Paired axial CT (left) and PSMA PET (right), 18F tracer.
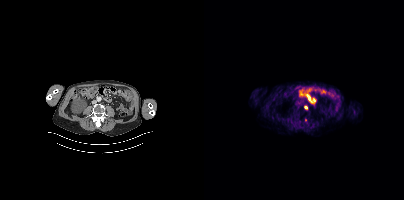
Coordinates are pixels of the whole 404×200 image, on the PET (right) panel. (showing 1 of 2 foci) Small PSMA-avid focus (2 to 4 PET voxels across) near (center x, center y): (306, 107).